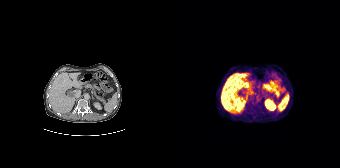
{"modality":"PSMA PET/CT","view":"axial","tracer":"[68Ga]Ga-PSMA-11","image_size":[340,168],"boxes_on":"pet_panel","coord_format":"x0,y0,x1,y1","psma_avid_lesions":false}